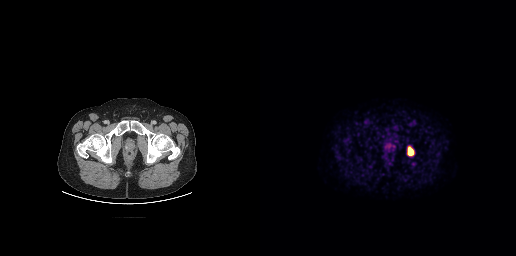
Left: CT. Right: PSMA PET, same axial level, [18F]PSMA-1007 tracer. Acquired on GE Discovery 690. Slice 43 of 263. PET matrix 256×256, 2.7 mm in-plane voxel size. Coordinates are pixels of the whole 516×256 image, on the PET (right) panel. PSMA-avid tumor lesion bounding box (x0, y0)-(x1, y1): (407, 146)-(414, 155).